Technique: Left: CT. Right: PSMA PET, same axial level, 18F tracer.
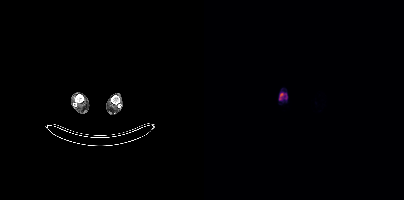
Findings: Coordinates are pixels of the whole 404×200 image, on the PET (right) panel. (showing 1 of 3 foci) PSMA-avid tumor lesion bounding box (x0,y0,x1,y1): [279,93,283,99].